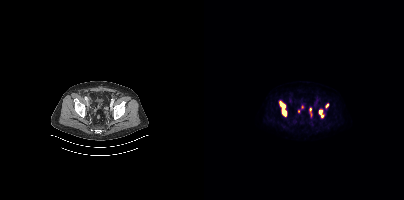
{"image_size":[404,200],"boxes_on":"pet_panel","coord_format":"x0,y0,x1,y1","partial":true,"lesion_bboxes":[[279,101,286,116],[319,109,323,117],[325,103,328,107]],"small_foci_centers":[[310,109],[298,111]],"modality":"PSMA PET/CT","view":"axial","tracer":"18F-PSMA"}